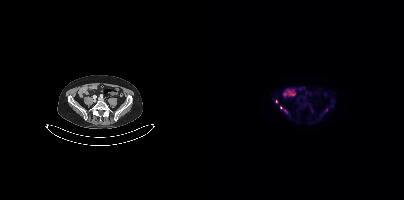
- Paired axial CT (left) and PSMA PET (right), [18F]PSMA-1007 tracer
- acquired on Siemens Biograph mCT Flow 20
- slice position z = -106 mm
- PET matrix 200×200, 4.1 mm in-plane voxel size
Findings: Coordinates are pixels of the whole 404×200 image, on the PET (right) panel. (showing 3 of 4 foci) Small PSMA-avid foci (2 to 4 PET voxels across) near (center x, center y): (285, 110); (280, 107); (326, 109).